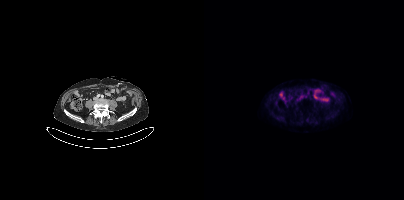
modality: PSMA PET/CT | tracer: 18F-PSMA | view: axial | PET matrix: 200×200
This slice has no annotated PSMA-avid lesion.